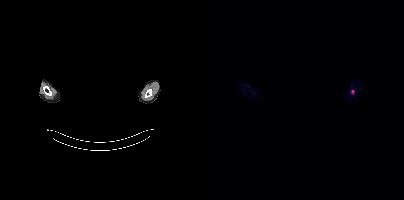
Coordinates are pixels of the whole 404×200 image, on the PET (right) panel. Small PSMA-avid focus (2 to 4 PET voxels across) near (center x, center y): (352, 91).
modality: PSMA PET/CT | tracer: [18F]PSMA-1007 | view: axial | PET matrix: 200×200 | de-identification: privacy mask over head